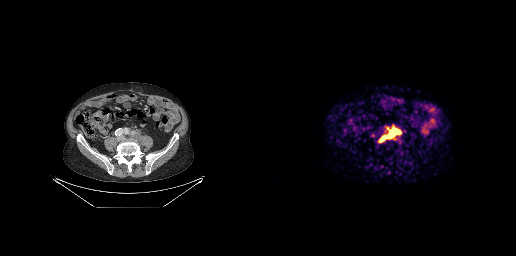
modality: PSMA PET/CT | tracer: [68Ga]Ga-PSMA-11 | view: axial
Coordinates are pixels of the whole 516×256 image, on the PET (right) panel. PSMA-avid tumor lesion bounding box (x1, y1, x2, y2): x1=380 y1=126 x2=401 y2=141.